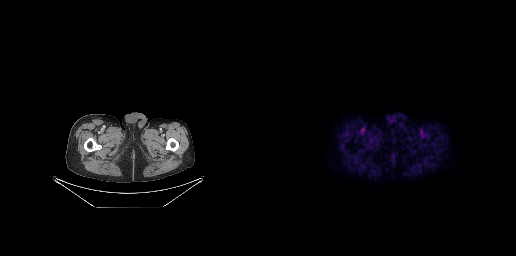
This slice has no annotated PSMA-avid lesion.